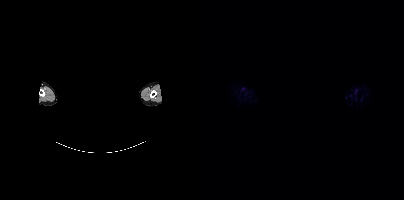
Negative for PSMA-avid disease on this slice. Left: CT. Right: PSMA PET, same axial level, 18F-PSMA tracer. Acquired on Siemens Biograph mCT Flow 20. Slice position z = -881 mm. PET matrix 200×200, 4.1 mm in-plane voxel size. De-identified by setting a box covering the face to black before release.